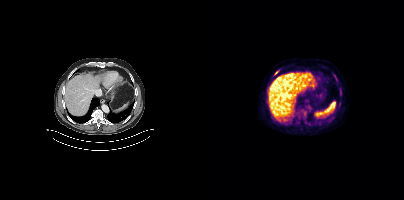
Findings: Coordinates are pixels of the whole 404×200 image, on the PET (right) panel. (showing 2 of 3 foci) PSMA-avid tumor lesion bounding box (x0,y0,x1,y1): [333,74,336,78]. Small PSMA-avid focus (2 to 4 PET voxels across) near (center x, center y): (276, 72).
- Left: CT. Right: PSMA PET, same axial level, [18F]PSMA-1007 tracer
- acquired on Siemens Biograph mCT Flow 20